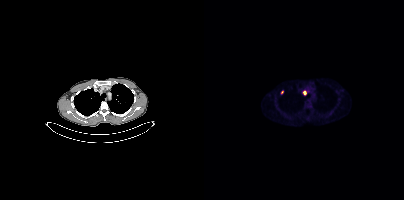
{"image_size":[404,200],"boxes_on":"pet_panel","coord_format":"x0,y0,x1,y1","lesion_bboxes":[],"small_foci_centers":[[304,92],[282,92]],"modality":"PSMA PET/CT","view":"axial","tracer":"18F"}